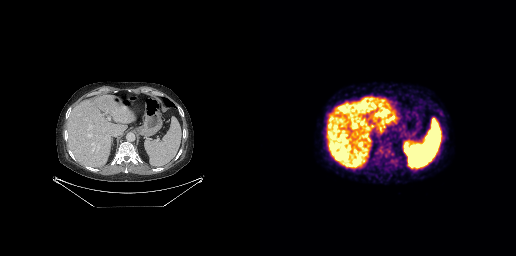
Findings: No PSMA-avid tumor lesions on this slice.
- Paired axial CT (left) and PSMA PET (right), 18F-PSMA tracer
- acquired on GE Discovery 690
- slice 255 of 371
- PET matrix 256×256, 2.7 mm in-plane voxel size